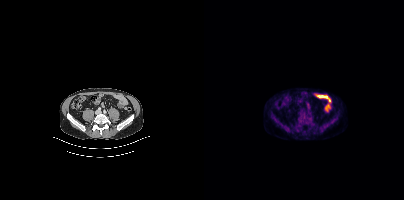
Findings: Coordinates are pixels of the whole 404×200 image, on the PET (right) panel. PSMA-avid tumor lesion bounding box (x0,y0,x1,y1): [303,117,310,124].
- Two-panel axial: CT | PSMA PET, 18F-PSMA tracer
- slice position z = -400 mm
- PET matrix 200×200, 4.1 mm in-plane voxel size